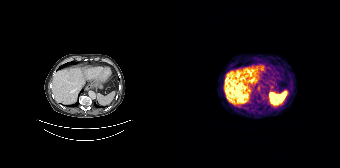
Coordinates are pixels of the whole 340×168 image, on the PET (right) panel. Small PSMA-avid focus (2 to 4 PET voxels across) near (center x, center y): (259, 91).